Paired axial CT (left) and PSMA PET (right), 18F tracer. Acquired on Siemens Biograph mCT Flow 20. Slice position z = -202 mm. PET matrix 200×200, 4.1 mm in-plane voxel size.
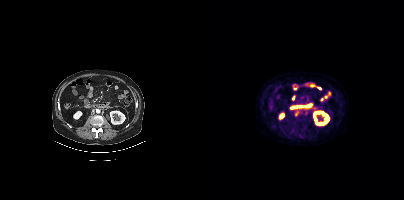
Coordinates are pixels of the whole 404×200 image, on the PET (right) panel. Small PSMA-avid focus (2 to 4 PET voxels across) near (center x, center y): (296, 114).